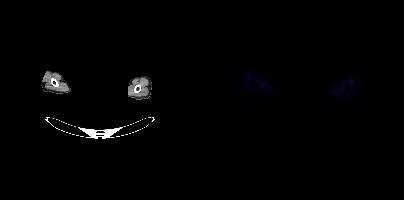
Paired axial CT (left) and PSMA PET (right), [18F]PSMA-1007 tracer. Acquired on Siemens Biograph mCT Flow 20. Slice position z = -193 mm. Facial anatomy redacted by setting a rectangular region of the head to black. No PSMA-avid tumor lesions on this slice.